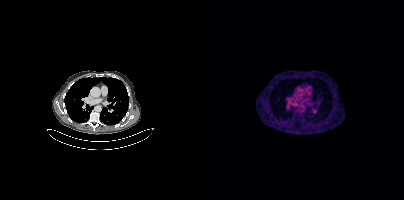
{"modality":"PSMA PET/CT","view":"axial","tracer":"68Ga","image_size":[404,200],"boxes_on":"pet_panel","coord_format":"x0,y0,x1,y1","psma_avid_lesions":false}